Technique: Two-panel axial: CT | PSMA PET, [18F]PSMA-1007 tracer. acquired on Siemens Biograph mCT Flow 20. PET matrix 200×200, 4.1 mm in-plane voxel size.
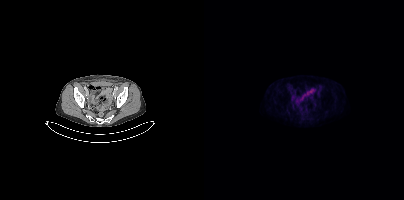
Findings: No PSMA-avid tumor lesions on this slice.